- Paired axial CT (left) and PSMA PET (right), 18F-PSMA tracer
- acquired on Siemens Biograph 64-4R TruePoint
- slice position z = -1252 mm
- PET matrix 168×168, 4.1 mm in-plane voxel size
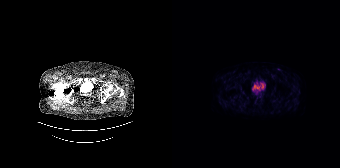
Findings: No PSMA-avid tumor lesions on this slice.